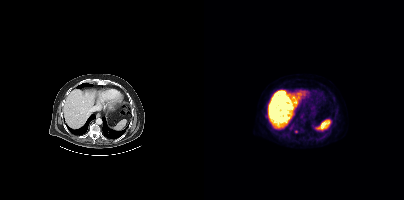
Left: CT. Right: PSMA PET, same axial level, [18F]PSMA-1007 tracer. Acquired on Siemens Biograph mCT Flow 20. PET matrix 200×200, 4.1 mm in-plane voxel size. Only PSMA-avid lesion pieces thinner than 2 PET voxels on this slice (not listed).